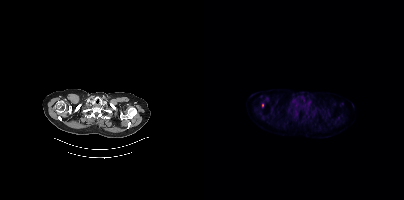
{"image_size":[404,200],"boxes_on":"pet_panel","coord_format":"x0,y0,x1,y1","lesion_bboxes":[],"small_foci_centers":[[262,105]],"modality":"PSMA PET/CT","view":"axial","tracer":"[18F]PSMA-1007"}